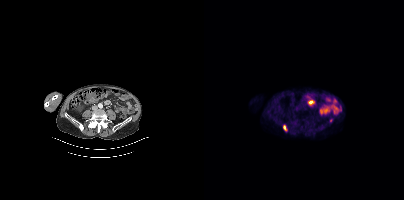
{"image_size":[404,200],"boxes_on":"pet_panel","coord_format":"x0,y0,x1,y1","partial":true,"lesion_bboxes":[[283,125,286,130]],"modality":"PSMA PET/CT","view":"axial","tracer":"[18F]PSMA-1007"}